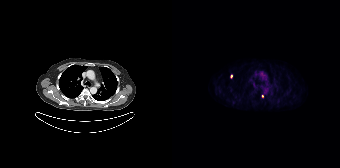
Coordinates are pixels of the whole 340×168 image, on the PET (right) panel. Small PSMA-avid foci (2 to 4 PET voxels across) near (center x, center y): (231, 76); (262, 96).